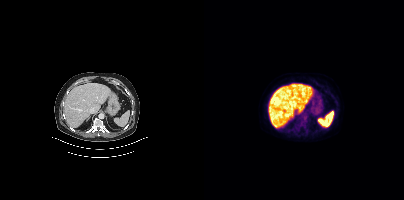
Left: CT. Right: PSMA PET, same axial level, 18F tracer. Acquired on Siemens Biograph mCT Flow 20. Slice position z = -468 mm. PET matrix 200×200, 4.1 mm in-plane voxel size. No PSMA-avid tumor lesions on this slice.